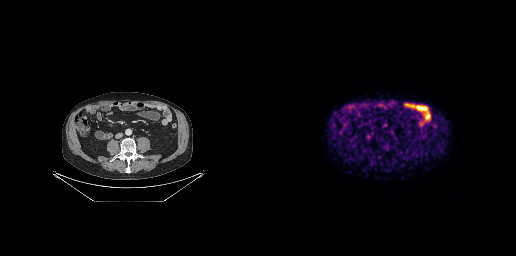
{"modality":"PSMA PET/CT","view":"axial","tracer":"68Ga","image_size":[516,256],"boxes_on":"pet_panel","coord_format":"x0,y0,x1,y1","psma_avid_lesions":false}